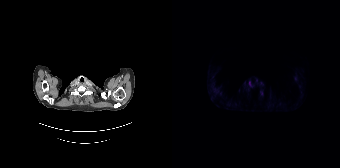
No PSMA-avid tumor lesions on this slice.